Technique: Two-panel axial: CT | PSMA PET, [18F]PSMA-1007 tracer. PET matrix 200×200, 4.1 mm in-plane voxel size.
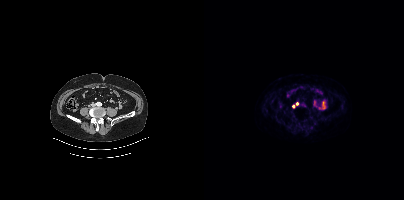
Findings: Coordinates are pixels of the whole 404×200 image, on the PET (right) panel. Small PSMA-avid foci (2 to 4 PET voxels across) near (center x, center y): (293, 106) / (297, 103).